modality: PSMA PET/CT | tracer: 18F | view: axial | PET matrix: 256×256
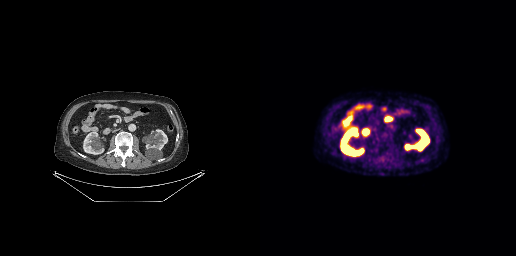
No PSMA-avid tumor lesions on this slice.